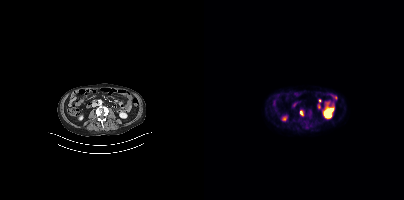
Coordinates are pixels of the whole 404×200 image, on the PET (right) panel. Small PSMA-avid foci (2 to 4 PET voxels across) near (center x, center y): (301, 112) | (309, 111).